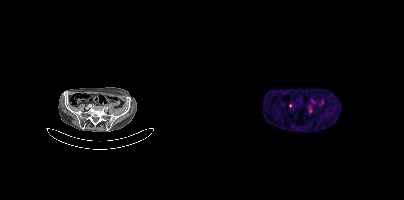
Findings: Coordinates are pixels of the whole 404×200 image, on the PET (right) panel. Small PSMA-avid focus (2 to 4 PET voxels across) near (center x, center y): (310, 111).
Technique: Two-panel axial: CT | PSMA PET, [68Ga]Ga-PSMA-11 tracer. acquired on Siemens Biograph mCT Flow 20.